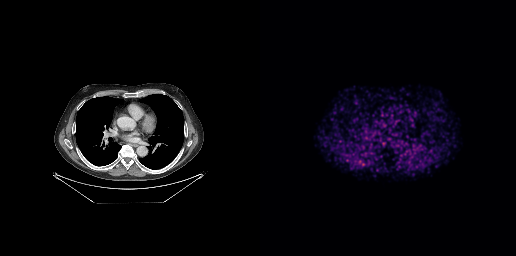
Left: CT. Right: PSMA PET, same axial level, 68Ga-PSMA tracer. Slice 189 of 263. No PSMA-avid tumor lesions on this slice.